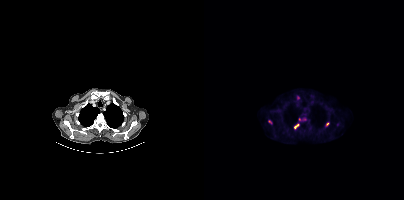
Coordinates are pixels of the whole 404×200 image, on the PET (right) panel. (showing 3 of 4 foci) PSMA-avid tumor lesion bounding box (x0, y0)-(x1, y1): (294, 124)-(298, 128). Small PSMA-avid foci (2 to 4 PET voxels across) near (center x, center y): (269, 121) / (327, 124).
modality: PSMA PET/CT | tracer: 18F-PSMA | view: axial | PET matrix: 200×200